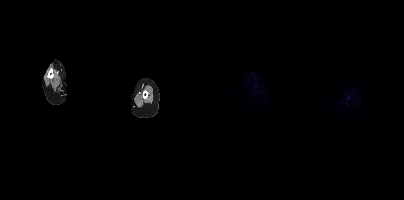
{"modality":"PSMA PET/CT","view":"axial","tracer":"68Ga-PSMA","image_size":[404,200],"boxes_on":"pet_panel","coord_format":"x0,y0,x1,y1","deidentification":"facial region redacted","psma_avid_lesions":false}